Two-panel axial: CT | PSMA PET, 18F tracer. Acquired on Siemens Biograph mCT Flow 20.
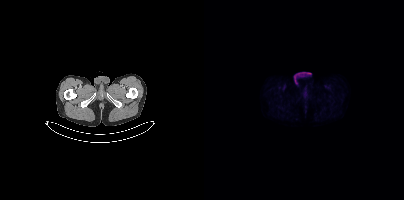
No PSMA-avid tumor lesions on this slice.